- Left: CT. Right: PSMA PET, same axial level, 18F tracer
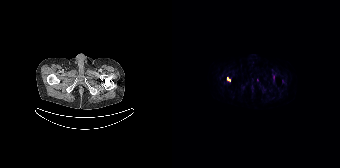
Findings: Coordinates are pixels of the whole 340×168 image, on the PET (right) panel. PSMA-avid tumor lesion bounding box (x0, y0)-(x1, y1): (227, 77)-(230, 81).